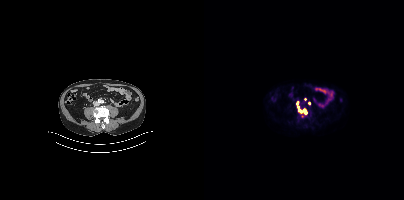
{"image_size":[404,200],"boxes_on":"pet_panel","coord_format":"x0,y0,x1,y1","partial":true,"lesion_bboxes":[[297,106,306,113]],"small_foci_centers":[[297,103]],"modality":"PSMA PET/CT","view":"axial","tracer":"18F"}